- Two-panel axial: CT | PSMA PET, [18F]PSMA-1007 tracer
- PET matrix 200×200, 4.1 mm in-plane voxel size
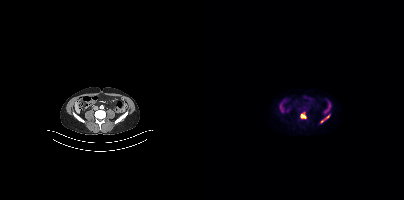
Findings: Coordinates are pixels of the whole 404×200 image, on the PET (right) panel. PSMA-avid tumor lesion bounding boxes (x0,y0,x1,y1): [300,112,306,118]; [320,114,330,123].